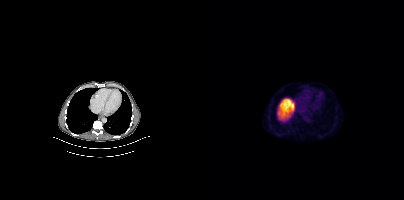
Technique: Paired axial CT (left) and PSMA PET (right), 18F-PSMA tracer. slice position z = -1174 mm.
Findings: No tumor lesions annotated on this slice.